modality: PSMA PET/CT | tracer: 18F-PSMA | view: axial
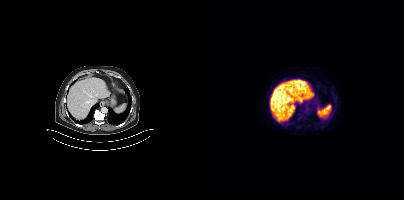
No tumor lesions annotated on this slice.